Technique: Left: CT. Right: PSMA PET, same axial level, 18F tracer. acquired on Siemens Biograph mCT Flow 20. slice 241 of 401.
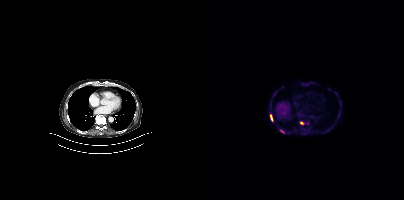
Findings: Coordinates are pixels of the whole 404×200 image, on the PET (right) panel. (showing 3 of 4 foci) PSMA-avid tumor lesion bounding boxes (x0, y0)-(x1, y1): (280, 129)-(284, 133) | (270, 115)-(272, 120). Small PSMA-avid focus (2 to 4 PET voxels across) near (center x, center y): (301, 123).